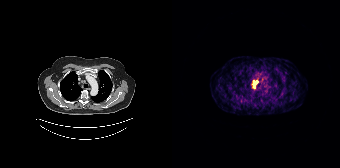
Findings: Coordinates are pixels of the whole 340×168 image, on the PET (right) panel. PSMA-avid tumor lesion bounding box (x1, y1, x2, y2): x1=253 y1=81 x2=257 y2=87.
Technique: Two-panel axial: CT | PSMA PET, [68Ga]Ga-PSMA-11 tracer. slice 121 of 165.